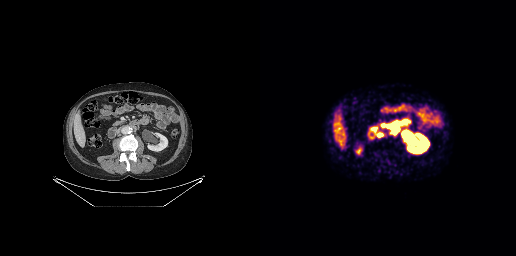
{"modality":"PSMA PET/CT","view":"axial","tracer":"[68Ga]Ga-PSMA-11","image_size":[516,256],"boxes_on":"pet_panel","coord_format":"x0,y0,x1,y1","lesion_bboxes":[[388,124,398,134],[377,133,383,137]]}